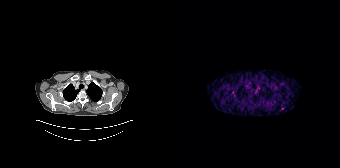
Only PSMA-avid lesion pieces thinner than 2 PET voxels on this slice (not listed).
modality: PSMA PET/CT | tracer: [68Ga]Ga-PSMA-11 | view: axial